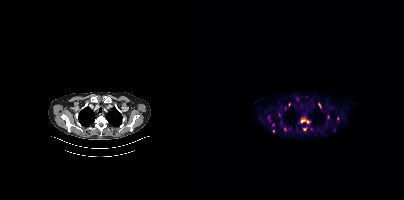
Findings: Coordinates are pixels of the whole 404×200 image, on the PET (right) panel. (showing 5 of 9 foci) PSMA-avid tumor lesion bounding boxes (x0,y0,x1,y1): [300,118,310,123] [319,103,321,107]. Small PSMA-avid foci (2 to 4 PET voxels across) near (center x, center y): (304, 129) (284, 129) (273, 130).
Technique: Left: CT. Right: PSMA PET, same axial level, 18F tracer. slice 328 of 413.